Paired axial CT (left) and PSMA PET (right), 68Ga tracer. PET matrix 256×256, 2.7 mm in-plane voxel size.
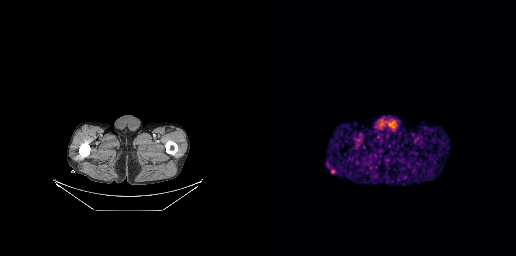
No PSMA-avid tumor lesions on this slice.